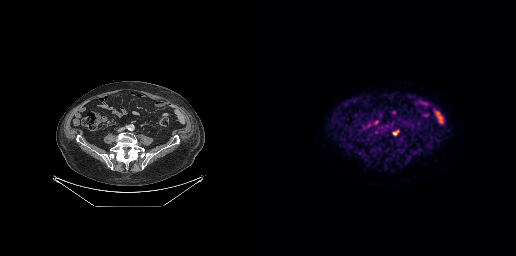
Coordinates are pixels of the whole 516×256 image, on the PET (right) panel. PSMA-avid tumor lesion bounding box (x1, y1, x2, y2): x1=392 y1=130 x2=399 y2=135.